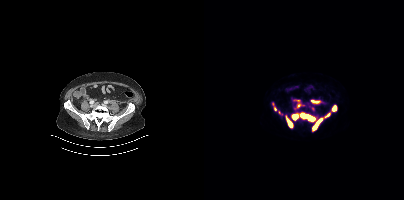
Coordinates are pixels of the whole 404×200 image, on the PET (right) panel. (showing 8 of 10 foci) PSMA-avid tumor lesion bounding boxes (x1, y1, x2, y2): x1=291 y1=112 x2=315 y2=121 | x1=312 y1=113 x2=330 y2=131 | x1=286 y1=116 x2=293 y2=127 | x1=332 y1=105 x2=336 y2=111 | x1=311 y1=100 x2=320 y2=103. Small PSMA-avid foci (2 to 4 PET voxels across) near (center x, center y): (298, 105) | (275, 108) | (298, 100).